Technique: Paired axial CT (left) and PSMA PET (right), 68Ga-PSMA tracer. PET matrix 200×200, 4.1 mm in-plane voxel size.
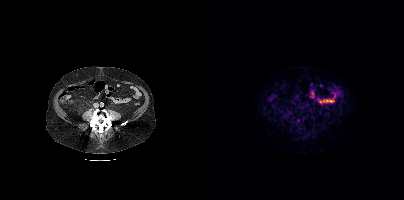
Findings: No tumor lesions annotated on this slice.